Technique: Two-panel axial: CT | PSMA PET, 68Ga tracer. slice position z = -980 mm. PET matrix 168×168, 4.1 mm in-plane voxel size.
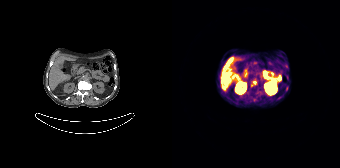
Findings: Coordinates are pixels of the whole 340×168 image, on the PET (right) panel. (showing 2 of 3 foci) Small PSMA-avid foci (2 to 4 PET voxels across) near (center x, center y): (254, 82); (286, 88).